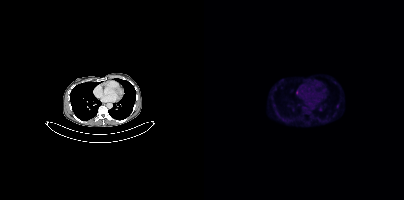
{"modality":"PSMA PET/CT","view":"axial","tracer":"18F-PSMA","image_size":[404,200],"boxes_on":"pet_panel","coord_format":"x0,y0,x1,y1","lesion_bboxes":[[296,90,298,94]],"small_foci_centers":[[337,106]]}